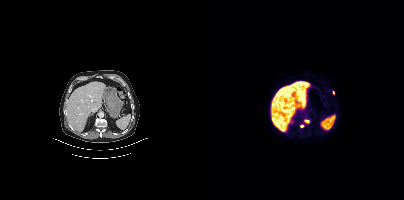
{"modality":"PSMA PET/CT","view":"axial","tracer":"18F","image_size":[404,200],"boxes_on":"pet_panel","coord_format":"x0,y0,x1,y1","partial":true,"lesion_bboxes":[],"small_foci_centers":[[306,121],[302,126]]}